- Left: CT. Right: PSMA PET, same axial level, 18F tracer
- any black rectangle over the head is a privacy mask, not anatomy
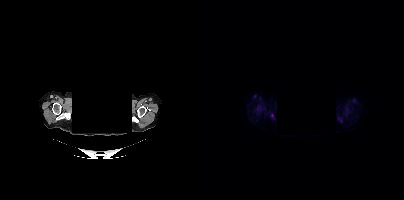
Findings: Coordinates are pixels of the whole 404×200 image, on the PET (right) panel. PSMA-avid tumor lesion bounding box (x0, y0)-(x1, y1): (339, 118)-(343, 123). Small PSMA-avid focus (2 to 4 PET voxels across) near (center x, center y): (272, 115).